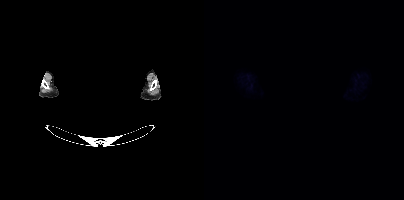
This slice has no annotated PSMA-avid lesion.
modality: PSMA PET/CT | tracer: 18F-PSMA | view: axial | redaction: face masked with black rectangle